Two-panel axial: CT | PSMA PET, [18F]PSMA-1007 tracer. Acquired on GE Discovery 690. Slice 28 of 371. PET matrix 256×256, 2.7 mm in-plane voxel size.
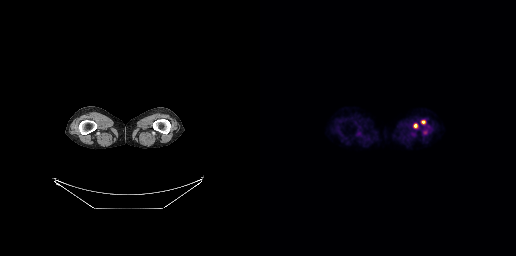
Coordinates are pixels of the whole 516×256 image, on the PET (right) panel. Small PSMA-avid foci (2 to 4 PET voxels across) near (center x, center y): (415, 125); (423, 122).